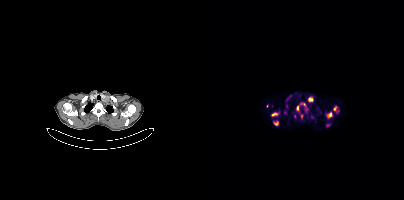
Coordinates are pixels of the whole 404×200 image, on the PET (right) panel. (showing 7 of 10 foci) PSMA-avid tumor lesion bounding boxes (x0, y0)-(x1, y1): (327, 112)-(332, 118) / (308, 97)-(313, 101) / (271, 113)-(277, 116) / (274, 121)-(278, 125) / (296, 106)-(298, 111) / (300, 114)-(303, 118). Small PSMA-avid focus (2 to 4 PET voxels across) near (center x, center y): (334, 108).